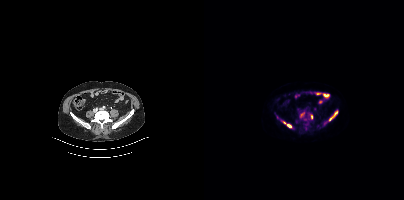
Coordinates are pixels of the whole 404×200 image, on the PET (right) panel. PSMA-avid tumor lesion bounding boxes (x0, y0)-(x1, y1): (329, 111)-(337, 120) | (287, 124)-(291, 127). Small PSMA-avid foci (2 to 4 PET voxels across) near (center x, center y): (284, 122) | (311, 117).